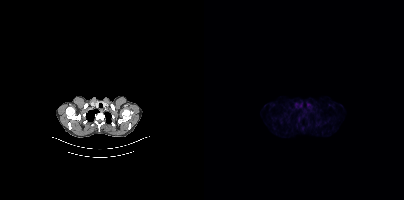
Paired axial CT (left) and PSMA PET (right), [18F]PSMA-1007 tracer. Slice position z = -1002 mm. Negative for PSMA-avid disease on this slice.